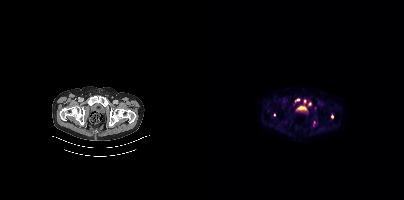
Paired axial CT (left) and PSMA PET (right), [18F]PSMA-1007 tracer. Slice position z = -936 mm.
Coordinates are pixels of the whole 404×200 image, on the PET (right) panel. PSMA-avid tumor lesion bounding boxes (partial; 1 more focus not listed):
| # | x0 | y0 | x1 | y1 |
|---|---|---|---|---|
| 1 | 295 | 98 | 299 | 101 |
Small PSMA-avid foci (2 to 4 PET voxels across) near (center x, center y): (310, 103); (332, 116); (305, 101); (274, 115).